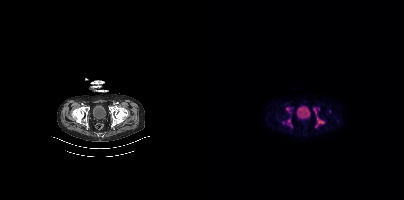
Paired axial CT (left) and PSMA PET (right), 18F-PSMA tracer. Slice position z = -1406 mm. Coordinates are pixels of the whole 404×200 image, on the PET (right) panel. (showing 5 of 6 foci) PSMA-avid tumor lesion bounding boxes (x0,y0,x1,y1): [313,107,324,127], [287,118,292,127], [286,107,291,113]. Small PSMA-avid foci (2 to 4 PET voxels across) near (center x, center y): (329, 111), (283, 122).